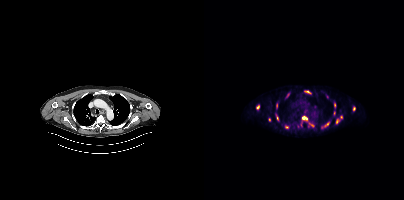
Paired axial CT (left) and PSMA PET (right), 18F tracer.
Coordinates are pixels of the whole 404×200 image, on the PET (right) panel. PSMA-avid tumor lesion bounding boxes (partial; 2 more foci not listed):
| # | x0 | y0 | x1 | y1 |
|---|---|---|---|---|
| 1 | 321 | 122 | 329 | 128 |
| 2 | 302 | 116 | 307 | 119 |
| 3 | 336 | 119 | 339 | 123 |
| 4 | 309 | 123 | 314 | 127 |
| 5 | 276 | 103 | 277 | 107 |
| 6 | 334 | 103 | 335 | 107 |
| 7 | 305 | 91 | 309 | 93 |
Small PSMA-avid foci (2 to 4 PET voxels across) near (center x, center y): (286, 127); (353, 108); (341, 117); (258, 107); (288, 95); (334, 113); (277, 118); (269, 119).